Two-panel axial: CT | PSMA PET, 18F tracer. Slice position z = -951 mm. PET matrix 200×200, 4.1 mm in-plane voxel size.
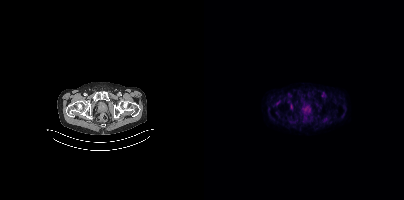
Coordinates are pixels of the whole 404×200 image, on the PET (right) panel. Small PSMA-avid focus (2 to 4 PET voxels across) near (center x, center y): (290, 106).